- Two-panel axial: CT | PSMA PET, [18F]PSMA-1007 tracer
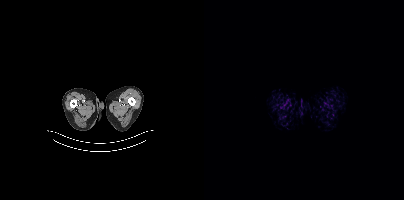
Findings: Negative for PSMA-avid disease on this slice.